Left: CT. Right: PSMA PET, same axial level, 18F-PSMA tracer. Slice position z = -1360 mm.
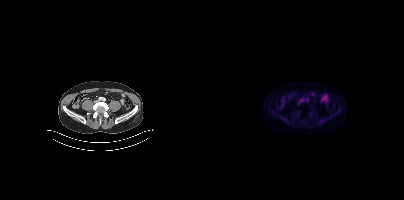
This slice has no annotated PSMA-avid lesion.